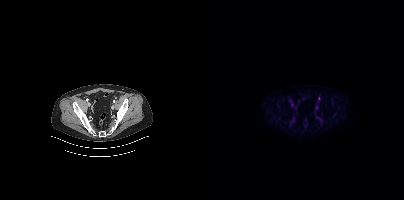
Only PSMA-avid lesion pieces thinner than 2 PET voxels on this slice (not listed).